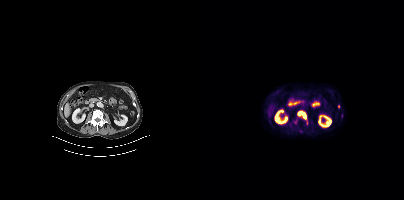
Findings: Coordinates are pixels of the whole 404×200 image, on the PET (right) panel. (showing 1 of 2 foci) PSMA-avid tumor lesion bounding box (x0,y0,x1,y1): [298,111,306,118].
- Two-panel axial: CT | PSMA PET, 18F tracer
- slice position z = -700 mm
- PET matrix 200×200, 4.1 mm in-plane voxel size